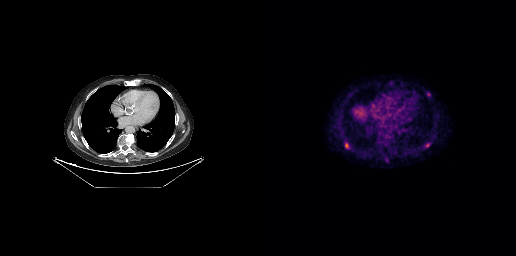
Coordinates are pixels of the whole 516×256 image, on the PET (right) panel. PSMA-avid tumor lesion bounding box (x1, y1, x2, y2): x1=345 y1=143 x2=347 y2=147. Small PSMA-avid foci (2 to 4 PET voxels across) near (center x, center y): (428, 94) | (427, 145). Two-panel axial: CT | PSMA PET, [18F]PSMA-1007 tracer.